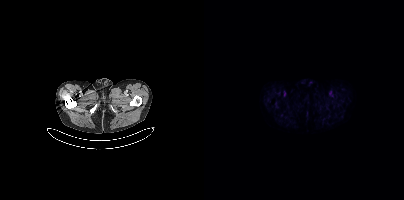
No tumor lesions annotated on this slice. Two-panel axial: CT | PSMA PET, 18F tracer. Acquired on Siemens Biograph mCT Flow 20.